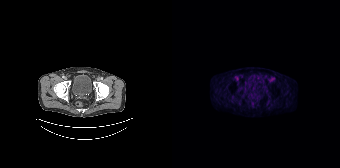
Technique: Paired axial CT (left) and PSMA PET (right), [18F]PSMA-1007 tracer. acquired on Siemens Biograph 64-4R TruePoint. slice 34 of 135.
Findings: No tumor lesions annotated on this slice.